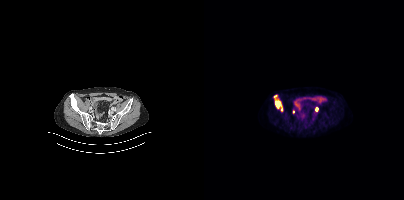
modality: PSMA PET/CT | tracer: [18F]PSMA-1007 | view: axial
Coordinates are pixels of the whole 404×200 image, on the PET (right) panel. PSMA-avid tumor lesion bounding box (x0, y0)-(x1, y1): (273, 96)-(282, 111). Small PSMA-avid foci (2 to 4 PET voxels across) near (center x, center y): (316, 109) | (293, 111).